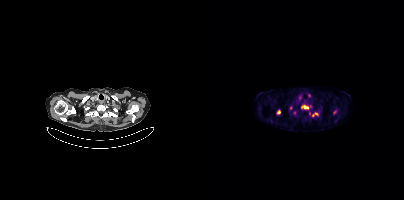
Coordinates are pixels of the whole 404×200 image, on the PET (right) panel. PSMA-avid tumor lesion bounding boxes (x1, y1, x2, y2): x1=302 y1=104 x2=310 y2=109; x1=277 y1=110 x2=280 y2=114. Small PSMA-avid foci (2 to 4 PET voxels across) near (center x, center y): (290, 107); (334, 112); (316, 113); (312, 115).
modality: PSMA PET/CT | tracer: 18F-PSMA | view: axial | PET matrix: 200×200